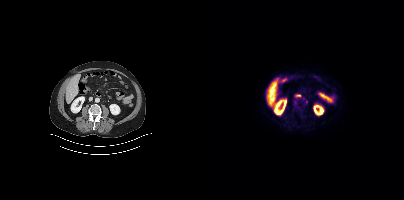
Paired axial CT (left) and PSMA PET (right), 18F tracer. Acquired on Siemens Biograph mCT Flow 20. Slice 170 of 413. PET matrix 200×200, 4.1 mm in-plane voxel size. This slice has no annotated PSMA-avid lesion.